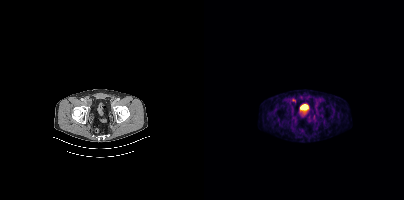
Technique: Left: CT. Right: PSMA PET, same axial level, [18F]PSMA-1007 tracer. slice 77 of 448. PET matrix 200×200, 4.1 mm in-plane voxel size.
Findings: Coordinates are pixels of the whole 404×200 image, on the PET (right) panel. (showing 1 of 2 foci) PSMA-avid tumor lesion bounding box (x0,y0,x1,y1): [291,98,295,101].